modality: PSMA PET/CT | tracer: [18F]PSMA-1007 | view: axial
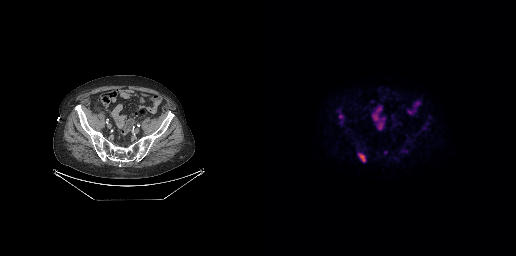
Coordinates are pixels of the whole 516×256 image, on the PET (right) panel. PSMA-avid tumor lesion bounding boxes (x1, y1, x2, y2): x1=359 y1=154 x2=365 y2=161 | x1=339 y1=114 x2=343 y2=118.